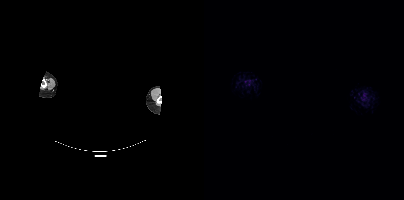
De-identified by setting a box covering the face to black before release. Left: CT. Right: PSMA PET, same axial level, 18F-PSMA tracer. Acquired on Siemens Biograph mCT Flow 20. PET matrix 200×200, 4.1 mm in-plane voxel size. Negative for PSMA-avid disease on this slice.